Left: CT. Right: PSMA PET, same axial level, 68Ga tracer. PET matrix 168×168, 4.1 mm in-plane voxel size.
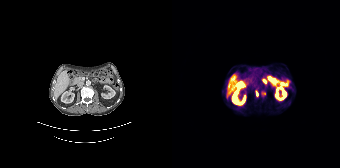
Coordinates are pixels of the whole 340×168 image, on the PET (right) panel. PSMA-avid tumor lesion bounding box (x0,y0,x1,y1): [255,90,257,95]. Small PSMA-avid focus (2 to 4 PET voxels across) near (center x, center y): (263, 93).